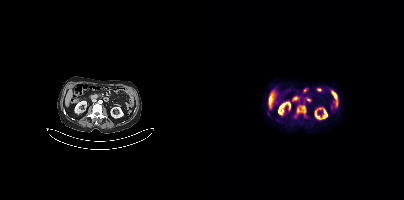
Coordinates are pixels of the whole 404×200 image, on the PET (right) panel. PSMA-avid tumor lesion bounding boxes:
| # | x0 | y0 | x1 | y1 |
|---|---|---|---|---|
| 1 | 295 | 105 | 306 | 117 |
Paired axial CT (left) and PSMA PET (right), [18F]PSMA-1007 tracer. Slice 156 of 373.